modality: PSMA PET/CT | tracer: [18F]PSMA-1007 | view: axial
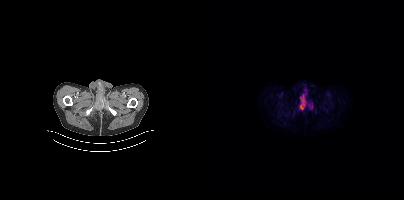
Coordinates are pixels of the whole 404×200 image, on the PET (right) panel. PSMA-avid tumor lesion bounding boxes (x0,y0,x1,y1): [299,94,306,110]; [303,87,307,93]. Small PSMA-avid focus (2 to 4 PET voxels across) near (center x, center y): (311, 106).